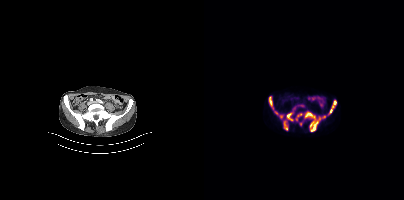
Coordinates are pixels of the whole 404×200 image, on the PET (right) panel. PSMA-avid tumor lesion bounding boxes (x0, y0)-(x1, y1): (304, 111)-(320, 131) | (327, 99)-(336, 115) | (286, 112)-(293, 121) | (269, 96)-(273, 109) | (283, 120)-(288, 130) | (296, 113)-(302, 120). Small PSMA-avid foci (2 to 4 PET voxels across) near (center x, center y): (281, 116) | (276, 112) | (300, 124) | (324, 116) | (301, 105).
modality: PSMA PET/CT | tracer: 18F | view: axial